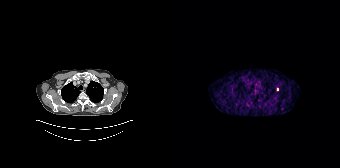
Coordinates are pixels of the whole 340×168 image, on the PET (right) panel. Small PSMA-avid focus (2 to 4 PET voxels across) near (center x, center y): (277, 89). Left: CT. Right: PSMA PET, same axial level, 68Ga-PSMA tracer.